Two-panel axial: CT | PSMA PET, [18F]PSMA-1007 tracer. Acquired on Siemens Biograph mCT Flow 20. Slice position z = -1127 mm. PET matrix 200×200, 4.1 mm in-plane voxel size.
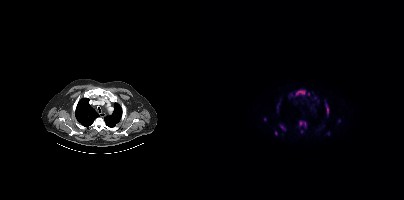
Coordinates are pixels of the whole 404×200 image, on the PET (right) panel. PSMA-avid tumor lesion bounding boxes (partial; 2 more foci not listed):
| # | x0 | y0 | x1 | y1 |
|---|---|---|---|---|
| 1 | 295 | 89 | 305 | 95 |
| 2 | 299 | 121 | 306 | 127 |
| 3 | 279 | 124 | 285 | 130 |
| 4 | 325 | 104 | 329 | 115 |
| 5 | 277 | 103 | 279 | 109 |
| 6 | 275 | 131 | 277 | 135 |
Small PSMA-avid foci (2 to 4 PET voxels across) near (center x, center y): (265, 119); (302, 131); (308, 94); (328, 133); (339, 120); (291, 94).